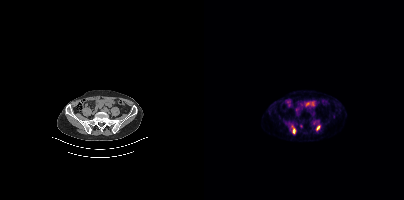
Coordinates are pixels of the whole 404×200 image, on the PET (right) panel. PSMA-avid tumor lesion bounding boxes (x0,y0,x1,y1): [292,126,295,133]; [316,125,320,130].